Technique: Two-panel axial: CT | PSMA PET, [18F]PSMA-1007 tracer. acquired on Siemens Biograph mCT Flow 20.
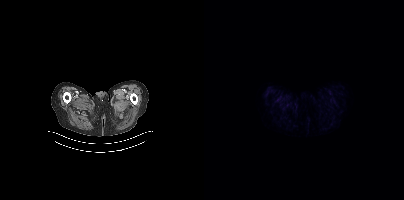
Findings: No PSMA-avid tumor lesions on this slice.